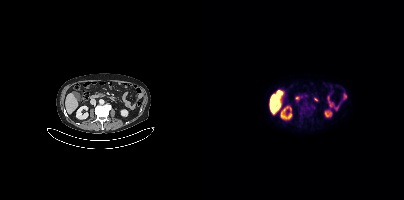
Technique: Two-panel axial: CT | PSMA PET, [18F]PSMA-1007 tracer. acquired on Siemens Biograph mCT Flow 20. PET matrix 200×200, 4.1 mm in-plane voxel size.
Findings: This slice has no annotated PSMA-avid lesion.